Paired axial CT (left) and PSMA PET (right), 18F-PSMA tracer. Slice 408 of 454. PET matrix 200×200, 4.1 mm in-plane voxel size. Facial anatomy redacted by setting a rectangular region of the head to black.
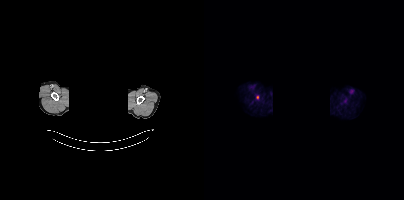
Coordinates are pixels of the whole 404×200 image, on the PET (right) panel. Small PSMA-avid focus (2 to 4 PET voxels across) near (center x, center y): (257, 97).